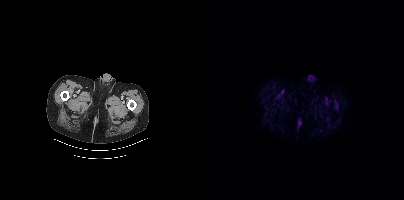
Technique: Left: CT. Right: PSMA PET, same axial level, [18F]PSMA-1007 tracer. acquired on Siemens Biograph mCT Flow 20.
Findings: No tumor lesions annotated on this slice.